Left: CT. Right: PSMA PET, same axial level, 18F-PSMA tracer.
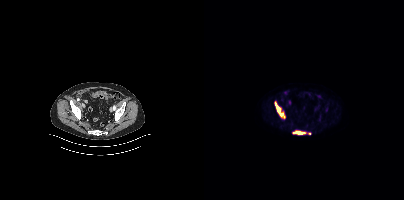
Coordinates are pixels of the whole 404×200 image, on the PET (right) panel. PSMA-avid tumor lesion bounding boxes:
| # | x0 | y0 | x1 | y1 |
|---|---|---|---|---|
| 1 | 275 | 102 | 284 | 118 |
| 2 | 293 | 131 | 305 | 134 |
Small PSMA-avid focus (2 to 4 PET voxels across) near (center x, center y): (309, 133).